Technique: Left: CT. Right: PSMA PET, same axial level, 18F tracer. acquired on Siemens Biograph mCT Flow 20.
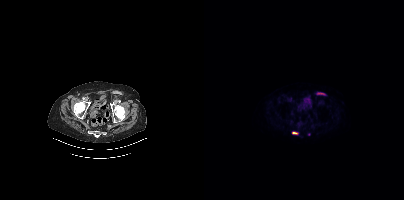
Findings: Coordinates are pixels of the whole 404×200 image, on the PET (right) panel. PSMA-avid tumor lesion bounding box (x1, y1, x2, y2): x1=292 y1=131 x2=298 y2=134. Small PSMA-avid focus (2 to 4 PET voxels across) near (center x, center y): (309, 134).